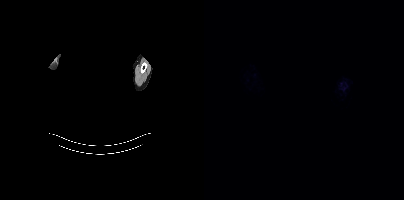
This slice has no annotated PSMA-avid lesion.
modality: PSMA PET/CT | tracer: 18F | view: axial | PET matrix: 200×200 | redaction: rectangular block over head set to black